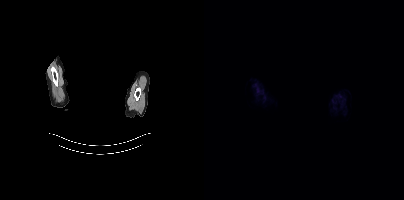
{"modality":"PSMA PET/CT","view":"axial","tracer":"18F-PSMA","image_size":[404,200],"boxes_on":"pet_panel","coord_format":"x0,y0,x1,y1","psma_avid_lesions":false,"redaction":"privacy mask over head"}